modality: PSMA PET/CT | tracer: 18F-PSMA | view: axial | PET matrix: 200×200
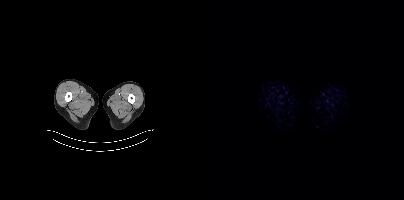
Negative for PSMA-avid disease on this slice.